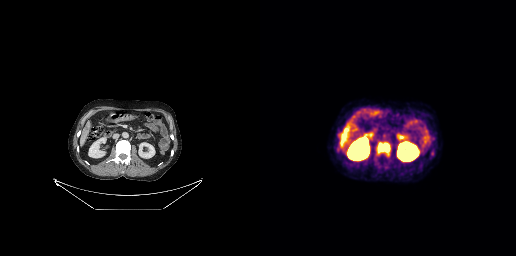
{"modality":"PSMA PET/CT","view":"axial","tracer":"[18F]PSMA-1007","image_size":[516,256],"boxes_on":"pet_panel","coord_format":"x0,y0,x1,y1","lesion_bboxes":[[377,142,390,155]]}